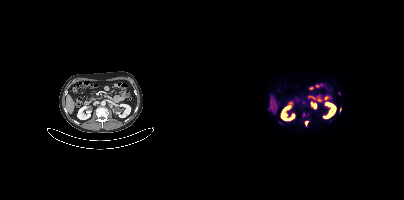
Technique: Paired axial CT (left) and PSMA PET (right), [18F]PSMA-1007 tracer. acquired on Siemens Biograph mCT Flow 20. slice 191 of 407. PET matrix 200×200, 4.1 mm in-plane voxel size.
Findings: Coordinates are pixels of the whole 404×200 image, on the PET (right) panel. PSMA-avid tumor lesion bounding boxes (x1, y1, x2, y2): x1=311 y1=102 x2=316 y2=108 | x1=305 y1=121 x2=307 y2=125. Small PSMA-avid focus (2 to 4 PET voxels across) near (center x, center y): (340, 110).